Technique: Two-panel axial: CT | PSMA PET, [18F]PSMA-1007 tracer. slice 168 of 417.
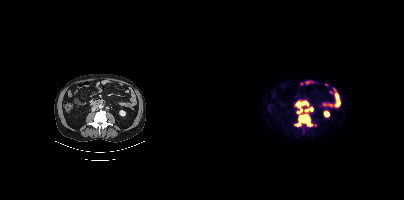
Findings: Coordinates are pixels of the whole 404×200 image, on the PET (right) panel. PSMA-avid tumor lesion bounding box (x1, y1, x2, y2): x1=295 y1=100 x2=312 y2=126.